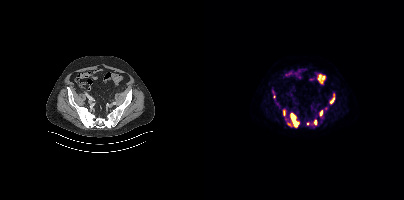
{"modality":"PSMA PET/CT","view":"axial","tracer":"18F-PSMA","image_size":[404,200],"boxes_on":"pet_panel","coord_format":"x0,y0,x1,y1","partial":true,"lesion_bboxes":[[287,113,298,126],[330,97,334,103],[283,110,285,115],[320,110,322,115]],"small_foci_centers":[[315,122],[274,96],[308,123]]}